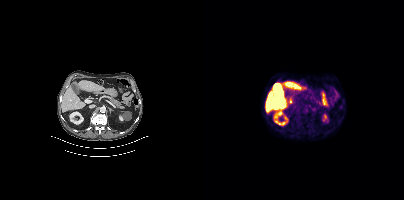
Findings: Negative for PSMA-avid disease on this slice.
- Two-panel axial: CT | PSMA PET, [18F]PSMA-1007 tracer